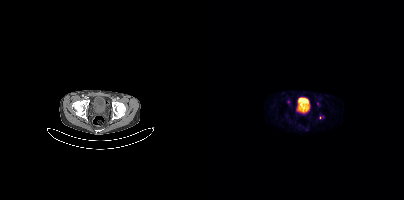
Technique: Left: CT. Right: PSMA PET, same axial level, 68Ga tracer.
Findings: Coordinates are pixels of the whole 404×200 image, on the PET (right) panel. (showing 1 of 2 foci) Small PSMA-avid focus (2 to 4 PET voxels across) near (center x, center y): (320, 117).